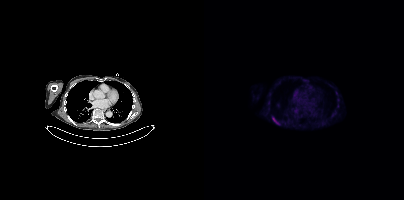
Coordinates are pixels of the whole 404×200 image, on the PET (right) panel. PSMA-avid tumor lesion bounding box (x0,y0,x1,y1): [272,117,279,124].